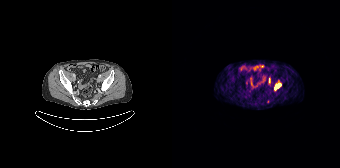
Paired axial CT (left) and PSMA PET (right), 68Ga-PSMA tracer.
Coordinates are pixels of the whole 340×168 image, on the PET (right) panel. PSMA-avid tumor lesion bounding boxes:
| # | x0 | y0 | x1 | y1 |
|---|---|---|---|---|
| 1 | 275 | 84 | 280 | 89 |
| 2 | 269 | 79 | 270 | 83 |